modality: PSMA PET/CT | tracer: 68Ga | view: axial
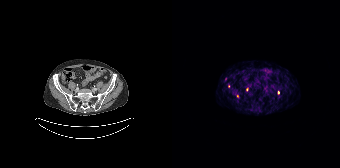
Coordinates are pixels of the whole 340×168 image, on the PET (right) panel. Small PSMA-avid foci (2 to 4 PET voxels across) near (center x, center y): (237, 95) | (228, 86) | (246, 89) | (278, 92).